Left: CT. Right: PSMA PET, same axial level, 18F tracer. Acquired on Siemens Biograph mCT Flow 20. Slice position z = -895 mm. PET matrix 200×200, 4.1 mm in-plane voxel size.
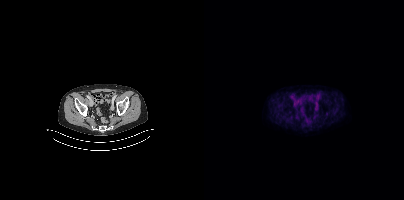
Coordinates are pixels of the whole 404×200 image, on the PET (right) panel. Small PSMA-avid focus (2 to 4 PET voxels across) near (center x, center y): (326, 113).